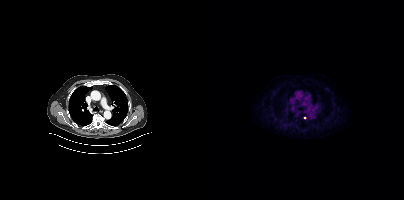
Two-panel axial: CT | PSMA PET, 18F-PSMA tracer. Slice 337 of 466. PET matrix 200×200, 4.1 mm in-plane voxel size. Coordinates are pixels of the whole 404×200 image, on the PET (right) panel. Small PSMA-avid focus (2 to 4 PET voxels across) near (center x, center y): (305, 117).